- Left: CT. Right: PSMA PET, same axial level, [18F]PSMA-1007 tracer
- slice 216 of 263
- PET matrix 256×256, 2.7 mm in-plane voxel size
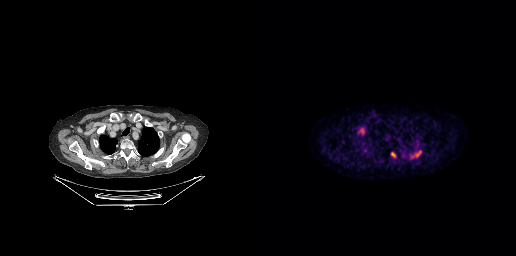
Findings: Coordinates are pixels of the whole 516×256 image, on the PET (right) panel. PSMA-avid tumor lesion bounding boxes (x0,y0,x1,y1): [409,150,421,159]; [357,127,365,134]; [391,152,396,157].